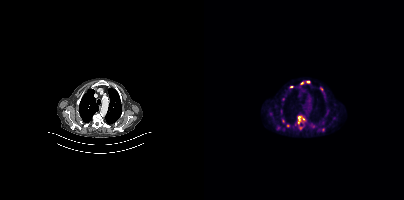
{"image_size":[404,200],"boxes_on":"pet_panel","coord_format":"x0,y0,x1,y1","partial":true,"lesion_bboxes":[[295,115,306,130],[300,80,310,84],[321,89,325,97]],"small_foci_centers":[[323,129],[291,86],[313,126],[283,121],[287,125]],"modality":"PSMA PET/CT","view":"axial","tracer":"18F"}